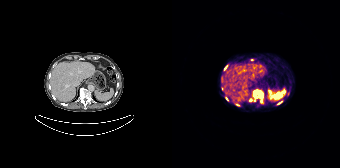
- Paired axial CT (left) and PSMA PET (right), 68Ga tracer
- slice position z = -524 mm
- PET matrix 168×168, 4.1 mm in-plane voxel size
Findings: Coordinates are pixels of the whole 340×168 image, on the PET (right) panel. (showing 8 of 11 foci) PSMA-avid tumor lesion bounding box (x0,y0,x1,y1): [259,91,263,96]. Small PSMA-avid foci (2 to 4 PET voxels across) near (center x, center y): (288, 93) (225, 67) (280, 102) (227, 98) (250, 100) (237, 104) (252, 59).